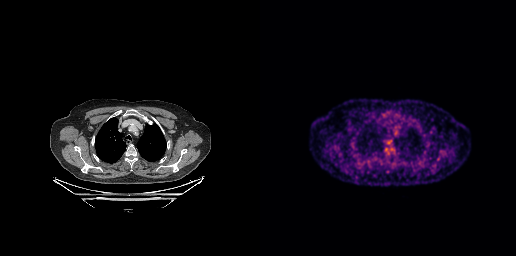
{"image_size":[516,256],"boxes_on":"pet_panel","coord_format":"x0,y0,x1,y1","psma_avid_lesions":false,"modality":"PSMA PET/CT","view":"axial","tracer":"18F"}